Left: CT. Right: PSMA PET, same axial level, 18F tracer. Acquired on Siemens Biograph mCT Flow 20.
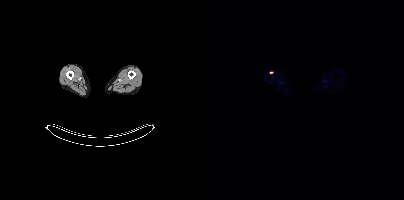
Coordinates are pixels of the whole 404×200 image, on the PET (right) panel. Small PSMA-avid focus (2 to 4 PET voxels across) near (center x, center y): (271, 72).